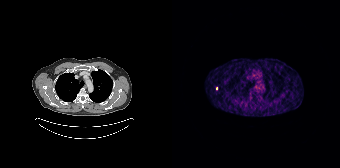
Two-panel axial: CT | PSMA PET, 68Ga-PSMA tracer. Slice 154 of 195. Coordinates are pixels of the whole 340×168 image, on the PET (right) panel. Small PSMA-avid focus (2 to 4 PET voxels across) near (center x, center y): (216, 88).